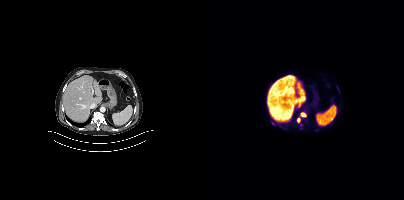
Findings: Coordinates are pixels of the whole 404×200 image, on the PET (right) panel. PSMA-avid tumor lesion bounding boxes (x1, y1, x2, y2): x1=300 y1=112 x2=306 y2=117; x1=297 y1=118 x2=300 y2=122. Small PSMA-avid focus (2 to 4 PET voxels across) near (center x, center y): (272, 123).
Technique: Paired axial CT (left) and PSMA PET (right), 18F-PSMA tracer. slice position z = -436 mm. PET matrix 200×200, 4.1 mm in-plane voxel size.